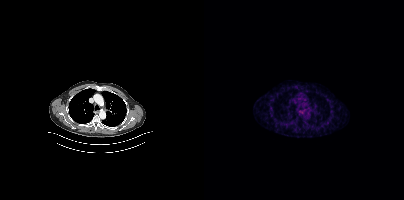
Left: CT. Right: PSMA PET, same axial level, 68Ga-PSMA tracer. Slice 271 of 373. This slice has no annotated PSMA-avid lesion.